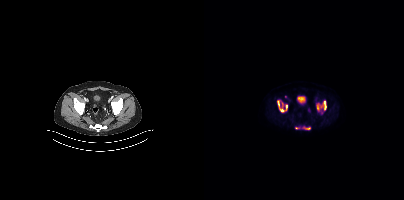
Coordinates are pixels of the whole 404×200 image, on the PET (right) panel. (showing 5 of 6 foci) PSMA-avid tumor lesion bounding boxes (x0,y0,x1,y1): [316,100,326,111], [277,100,287,112], [304,127,310,129]. Small PSMA-avid foci (2 to 4 PET voxels across) near (center x, center y): (296, 127), (285, 96).